Technique: Two-panel axial: CT | PSMA PET, [68Ga]Ga-PSMA-11 tracer. acquired on Siemens Biograph 64-4R TruePoint. slice position z = -1514 mm. PET matrix 168×168, 4.1 mm in-plane voxel size.
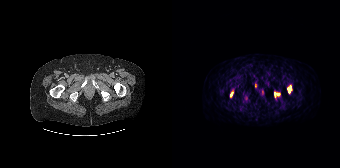
Findings: Coordinates are pixels of the whole 340×168 image, on the PET (right) panel. PSMA-avid tumor lesion bounding box (x0, y0)-(x1, y1): (287, 86)-(291, 93). Small PSMA-avid foci (2 to 4 PET voxels across) near (center x, center y): (274, 94); (278, 94); (231, 94).